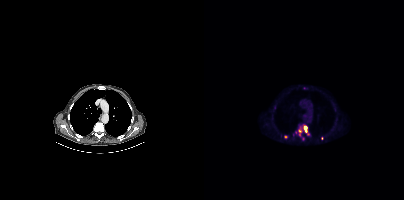
Left: CT. Right: PSMA PET, same axial level, 18F tracer. Acquired on Siemens Biograph mCT Flow 20. PET matrix 200×200, 4.1 mm in-plane voxel size. Coordinates are pixels of the whole 404×200 image, on the PET (right) panel. (showing 3 of 7 foci) PSMA-avid tumor lesion bounding box (x1, y1, x2, y2): x1=304 y1=125 x2=309 y2=135. Small PSMA-avid foci (2 to 4 PET voxels across) near (center x, center y): (286, 136) / (299, 130).